Two-panel axial: CT | PSMA PET, 18F tracer.
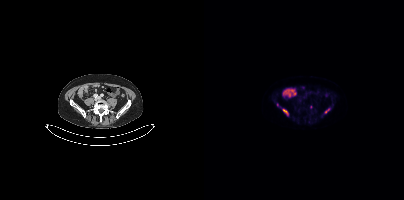
Coordinates are pixels of the whole 404×200 image, on the PET (right) panel. PSMA-avid tumor lesion bounding boxes (x0,y0,x1,y1): [283,109,287,113] [325,108,329,113]. Small PSMA-avid focus (2 to 4 PET voxels across) near (center x, center y): (310, 107).